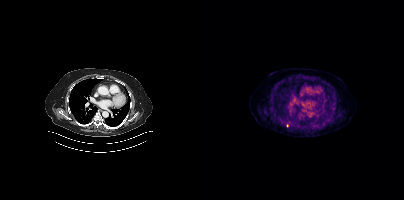
modality: PSMA PET/CT | tracer: 18F-PSMA | view: axial
Coordinates are pixels of the whole 404×200 image, on the PET (right) panel. Small PSMA-avid focus (2 to 4 PET voxels across) near (center x, center y): (287, 125).